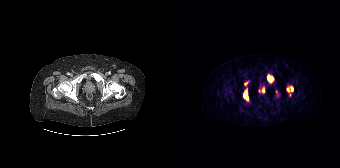
{"image_size":[340,168],"boxes_on":"pet_panel","coord_format":"x0,y0,x1,y1","lesion_bboxes":[[243,88,249,101],[267,75,273,82],[244,81,249,85]],"small_foci_centers":[[292,88],[263,90],[287,89]],"modality":"PSMA PET/CT","view":"axial","tracer":"[68Ga]Ga-PSMA-11"}